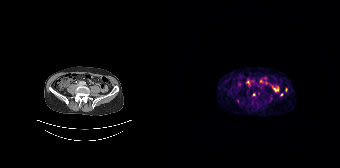
{"modality":"PSMA PET/CT","view":"axial","tracer":"68Ga-PSMA","image_size":[340,168],"boxes_on":"pet_panel","coord_format":"x0,y0,x1,y1","partial":true,"lesion_bboxes":[],"small_foci_centers":[[253,94],[281,94]]}